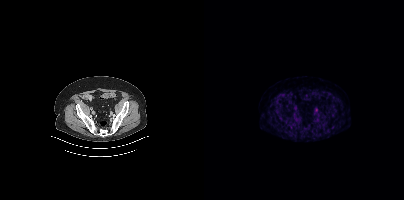
Only PSMA-avid lesion pieces thinner than 2 PET voxels on this slice (not listed).
modality: PSMA PET/CT | tracer: 68Ga | view: axial | PET matrix: 200×200